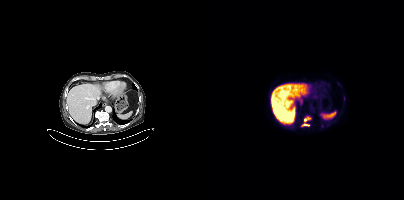
Coordinates are pixels of the whole 404×200 image, on the PET (right) panel. (showing 3 of 4 foci) PSMA-avid tumor lesion bounding boxes (x0,y0,x1,y1): [305,117,310,121]; [303,124,309,125]. Small PSMA-avid focus (2 to 4 PET voxels across) near (center x, center y): (344, 98).